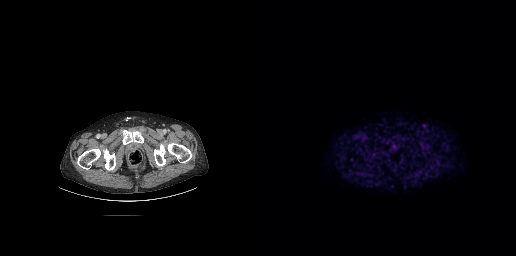
Findings: No PSMA-avid tumor lesions on this slice.
- Paired axial CT (left) and PSMA PET (right), 18F tracer
- slice position z = -709 mm